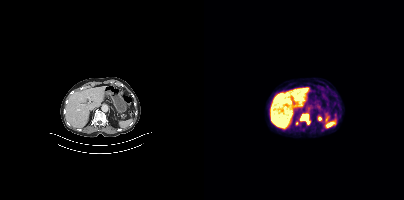
Left: CT. Right: PSMA PET, same axial level, 18F-PSMA tracer. Slice 210 of 407.
Coordinates are pixels of the whole 404×200 image, on the PET (right) panel. PSMA-avid tumor lesion bounding boxes:
| # | x0 | y0 | x1 | y1 |
|---|---|---|---|---|
| 1 | 300 | 114 | 309 | 124 |
| 2 | 296 | 121 | 298 | 125 |